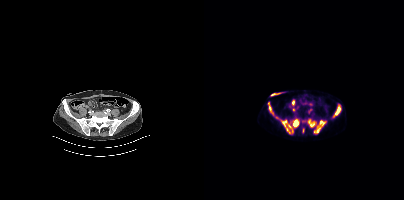
- Paired axial CT (left) and PSMA PET (right), 18F-PSMA tracer
- slice position z = -746 mm
Findings: Coordinates are pixels of the whole 404×200 image, on the PET (right) panel. (showing 4 of 5 foci) PSMA-avid tumor lesion bounding boxes (x0,y0,x1,y1): [268,104,299,133]; [314,120,326,132]; [308,119,315,127]; [334,105,340,116].